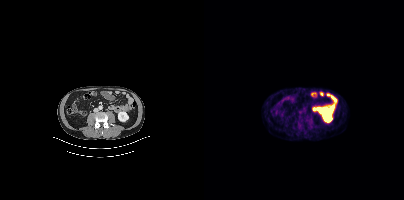
{"modality":"PSMA PET/CT","view":"axial","tracer":"[18F]PSMA-1007","image_size":[404,200],"boxes_on":"pet_panel","coord_format":"x0,y0,x1,y1","lesion_bboxes":[[299,111,310,122]]}